Technique: Left: CT. Right: PSMA PET, same axial level, [18F]PSMA-1007 tracer. slice position z = -338 mm.
Note: De-identified by setting a box covering the face to black before release.
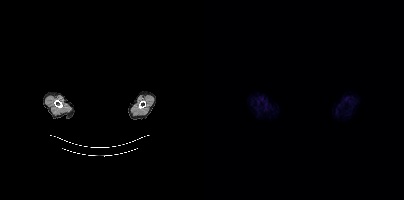
Findings: No PSMA-avid tumor lesions on this slice.